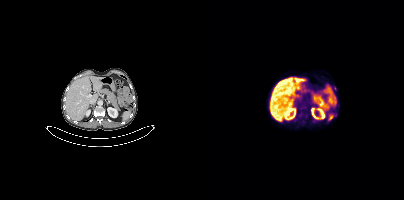
Negative for PSMA-avid disease on this slice.